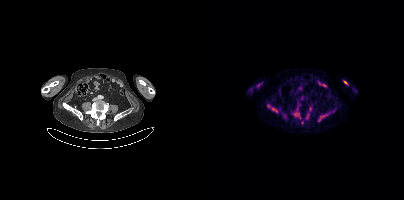
Findings: Coordinates are pixels of the whole 404×200 image, on the PET (right) panel. (showing 8 of 9 foci) PSMA-avid tumor lesion bounding boxes (x0,y0,x1,y1): [267,104,277,112], [293,112,300,118], [318,114,327,121], [343,81,347,84], [306,114,308,118]. Small PSMA-avid foci (2 to 4 PET voxels across) near (center x, center y): (310, 108), (284, 116), (302, 122).
- Paired axial CT (left) and PSMA PET (right), [18F]PSMA-1007 tracer
- acquired on Siemens Biograph mCT Flow 20
- PET matrix 200×200, 4.1 mm in-plane voxel size